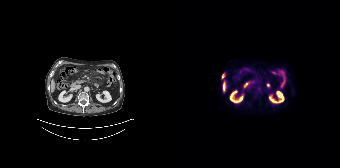
Left: CT. Right: PSMA PET, same axial level, 18F-PSMA tracer. Acquired on Siemens Biograph 64-4R TruePoint. Slice 79 of 165. PET matrix 168×168, 4.1 mm in-plane voxel size.
Coordinates are pixels of the whole 340×168 image, on the PET (right) panel. PSMA-avid tumor lesion bounding boxes:
| # | x0 | y0 | x1 | y1 |
|---|---|---|---|---|
| 1 | 222 | 74 | 224 | 78 |